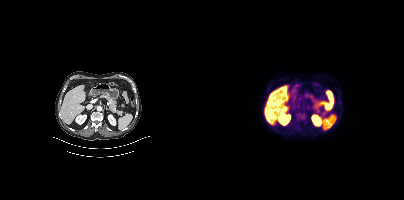
Negative for PSMA-avid disease on this slice.